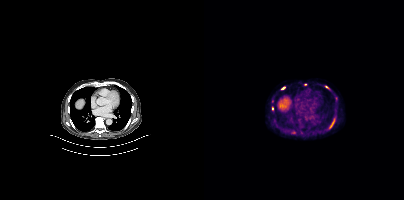
Coordinates are pixels of the whole 404×200 image, on the PET (right) panel. (showing 5 of 6 foci) PSMA-avid tumor lesion bounding box (x0, y0)-(x1, y1): (330, 120)-(334, 127). Small PSMA-avid foci (2 to 4 PET voxels across) near (center x, center y): (326, 87) | (283, 88) | (272, 108) | (305, 84).